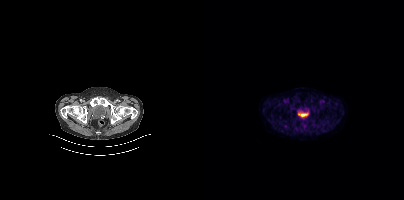
{"modality":"PSMA PET/CT","view":"axial","tracer":"[18F]PSMA-1007","image_size":[404,200],"boxes_on":"pet_panel","coord_format":"x0,y0,x1,y1","psma_avid_lesions":false}